Technique: Left: CT. Right: PSMA PET, same axial level, 68Ga-PSMA tracer. acquired on GE Discovery 690. slice position z = -683 mm.
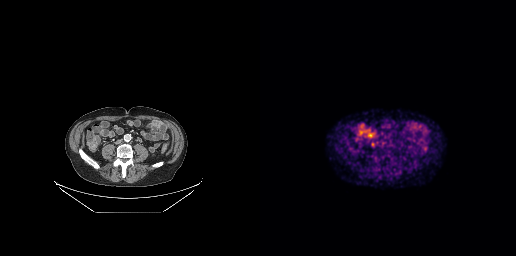
Findings: Coordinates are pixels of the whole 516×256 image, on the PET (right) panel. Small PSMA-avid focus (2 to 4 PET voxels across) near (center x, center y): (372, 144).